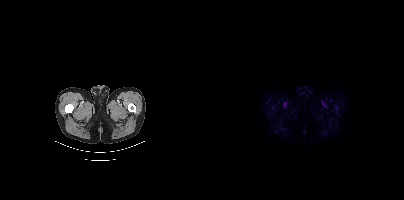
- Two-panel axial: CT | PSMA PET, 18F-PSMA tracer
- acquired on Siemens Biograph mCT Flow 20
- slice 31 of 417
Findings: No tumor lesions annotated on this slice.